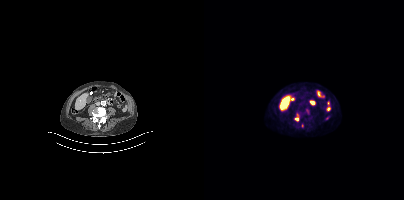
Coordinates are pixels of the whole 404×200 image, on the PET (right) panel. (showing 2 of 4 foci) PSMA-avid tumor lesion bounding box (x0, y0)-(x1, y1): (295, 114)-(298, 121). Small PSMA-avid focus (2 to 4 PET voxels across) near (center x, center y): (307, 110). Left: CT. Right: PSMA PET, same axial level, [18F]PSMA-1007 tracer. Acquired on Siemens Biograph mCT Flow 20.